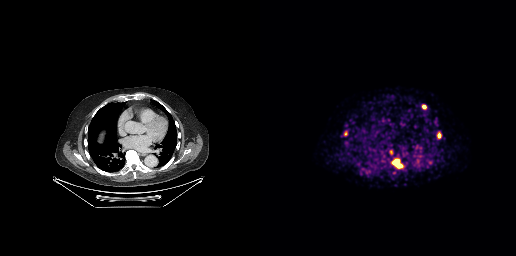
Coordinates are pixels of the whole 516×256 image, on the PET (right) panel. (showing 3 of 4 foci) PSMA-avid tumor lesion bounding boxes (x1, y1, x2, y2): x1=392 y1=159 x2=402 y2=168; x1=422 y1=105 x2=426 y2=108; x1=438 y1=133 x2=440 y2=137.